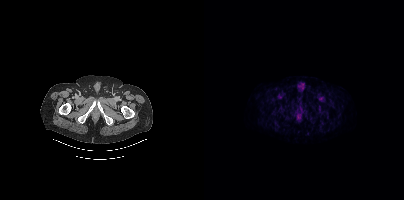
No PSMA-avid tumor lesions on this slice. Two-panel axial: CT | PSMA PET, 18F tracer. Slice position z = -1519 mm. PET matrix 200×200, 4.1 mm in-plane voxel size.